Left: CT. Right: PSMA PET, same axial level, 68Ga tracer. Slice 197 of 409. PET matrix 200×200, 4.1 mm in-plane voxel size.
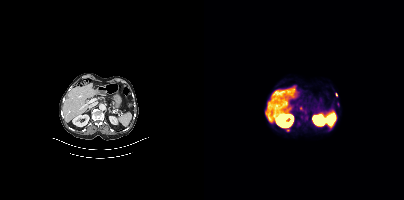
Coordinates are pixels of the whole 404×200 image, on the PET (right) panel. (showing 6 of 7 foci) Small PSMA-avid foci (2 to 4 PET voxels across) near (center x, center y): (288, 129); (300, 108); (298, 123); (305, 112); (336, 94); (306, 118).